Paired axial CT (left) and PSMA PET (right), 18F tracer. Acquired on Siemens Biograph mCT Flow 20. Privacy masking, with the pixels inside a rectangle set to black.
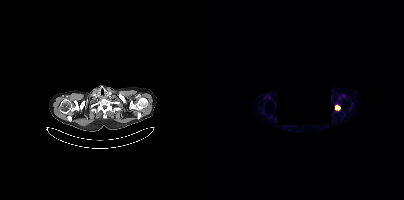
Coordinates are pixels of the whole 404×200 image, on the PET (right) panel. PSMA-avid tumor lesion bounding box (x0,y0,x1,y1): [335,106,339,109].